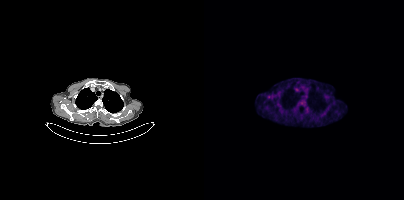
Only PSMA-avid lesion pieces thinner than 2 PET voxels on this slice (not listed). Left: CT. Right: PSMA PET, same axial level, 18F tracer. Slice 318 of 417.